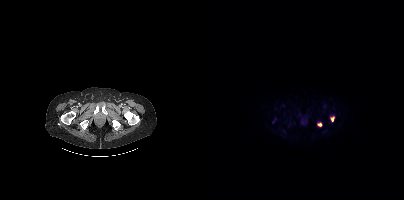
{"modality":"PSMA PET/CT","view":"axial","tracer":"18F-PSMA","image_size":[404,200],"boxes_on":"pet_panel","coord_format":"x0,y0,x1,y1","lesion_bboxes":[[330,116,334,121],[317,123,321,126]]}